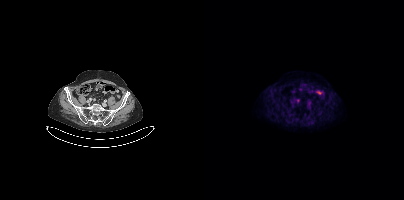
Left: CT. Right: PSMA PET, same axial level, [18F]PSMA-1007 tracer. Acquired on Siemens Biograph mCT Flow 20. Slice 93 of 381. This slice has no annotated PSMA-avid lesion.